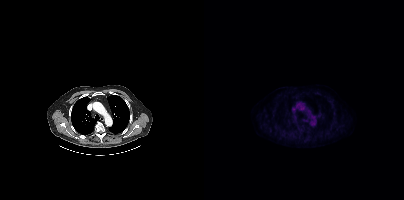
Technique: Left: CT. Right: PSMA PET, same axial level, [18F]PSMA-1007 tracer. slice 318 of 435.
Findings: This slice has no annotated PSMA-avid lesion.